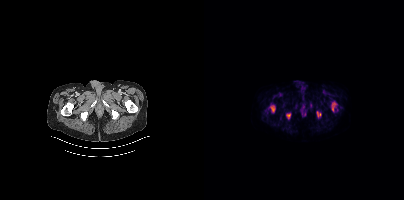
modality: PSMA PET/CT | tracer: [18F]PSMA-1007 | view: axial
Coordinates are pixels of the whole 404×200 image, on the PET (right) panel. (showing 4 of 6 foci) PSMA-avid tumor lesion bounding boxes (x1, y1, x2, y2): x1=269 y1=105 x2=275 y2=112; x1=332 y1=102 x2=336 y2=111; x1=286 y1=113 x2=290 y2=119; x1=317 y1=111 x2=320 y2=116.